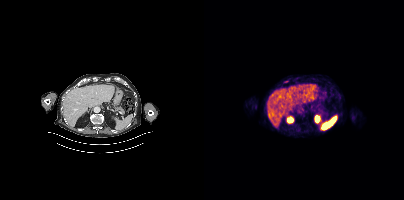
Coordinates are pixels of the whole 404×200 image, on the PET (right) panel. PSMA-avid tumor lesion bounding box (x0, y0)-(x1, y1): (284, 81)-(288, 82).